Two-panel axial: CT | PSMA PET, [18F]PSMA-1007 tracer. Acquired on Siemens Biograph mCT Flow 20. PET matrix 200×200, 4.1 mm in-plane voxel size.
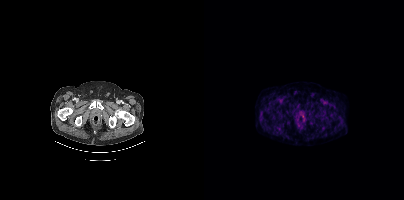
No PSMA-avid tumor lesions on this slice.